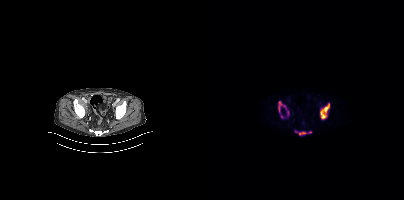
Findings: Coordinates are pixels of the whole 404×200 image, on the PET (right) panel. (showing 4 of 6 foci) PSMA-avid tumor lesion bounding boxes (x1, y1, x2, y2): x1=320 y1=103 x2=329 y2=119; x1=278 y1=101 x2=285 y2=112; x1=299 y1=132 x2=305 y2=134. Small PSMA-avid focus (2 to 4 PET voxels across) near (center x, center y): (282, 116).
Technique: Left: CT. Right: PSMA PET, same axial level, 18F-PSMA tracer. slice position z = -780 mm.